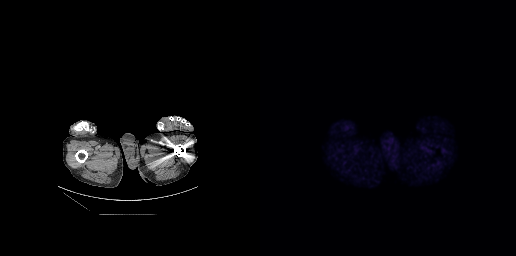
No PSMA-avid tumor lesions on this slice.